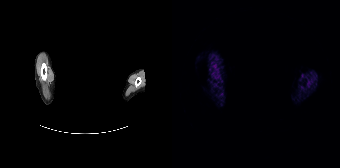
Two-panel axial: CT | PSMA PET, 68Ga-PSMA tracer. Slice 177 of 195. PET matrix 168×168, 4.1 mm in-plane voxel size. Privacy masking over the head, with the pixels inside a rectangle set to black. Negative for PSMA-avid disease on this slice.